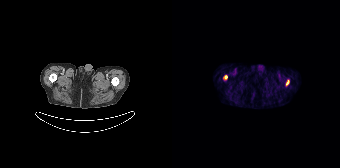
Coordinates are pixels of the whole 340×168 image, on the PET (right) panel. PSMA-avid tumor lesion bounding box (x1, y1, x2, y2): x1=286 y1=80 x2=289 y2=85. Small PSMA-avid focus (2 to 4 PET voxels across) near (center x, center y): (225, 76).